Left: CT. Right: PSMA PET, same axial level, 18F-PSMA tracer. Acquired on Siemens Biograph mCT Flow 20. Slice position z = -760 mm.
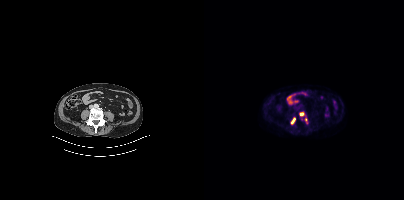
Coordinates are pixels of the whole 404×200 image, on the PET (right) panel. PSMA-avid tumor lesion bounding boxes:
| # | x0 | y0 | x1 | y1 |
|---|---|---|---|---|
| 1 | 291 | 118 | 295 | 123 |
Small PSMA-avid focus (2 to 4 PET voxels across) near (center x, center y): (301, 114).